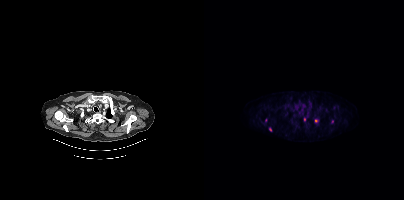
modality: PSMA PET/CT | tracer: [18F]PSMA-1007 | view: axial | PET matrix: 200×200
Coordinates are pixels of the whole 404×200 image, on the PET (right) panel. (showing 4 of 5 foci) Small PSMA-avid foci (2 to 4 PET voxels across) near (center x, center y): (316, 120) | (304, 119) | (332, 121) | (270, 129).